Paired axial CT (left) and PSMA PET (right), 18F tracer. PET matrix 200×200, 4.1 mm in-plane voxel size.
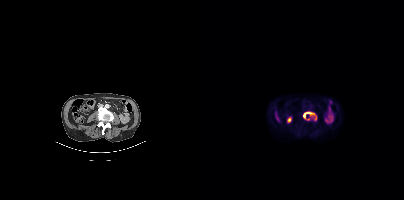
Coordinates are pixels of the whole 404×200 image, on the PET (right) panel. (showing 3 of 4 foci) Small PSMA-avid foci (2 to 4 PET voxels across) near (center x, center y): (304, 114) / (313, 113) / (309, 112).